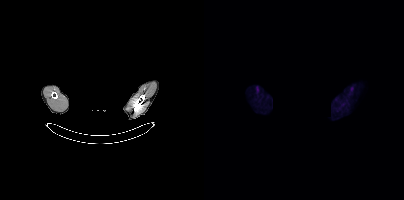
Findings: Negative for PSMA-avid disease on this slice.
- any black rectangle over the head is a privacy mask, not anatomy
- Left: CT. Right: PSMA PET, same axial level, 18F tracer
- slice 366 of 417
- PET matrix 200×200, 4.1 mm in-plane voxel size